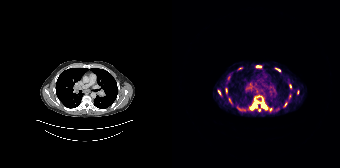
{"modality":"PSMA PET/CT","view":"axial","tracer":"68Ga-PSMA","image_size":[340,168],"boxes_on":"pet_panel","coord_format":"x0,y0,x1,y1","partial":true,"lesion_bboxes":[[249,96,267,110],[256,65,261,67],[289,84,291,88],[276,68,280,71]],"small_foci_centers":[[219,92],[239,109],[259,110],[230,100],[285,104]]}